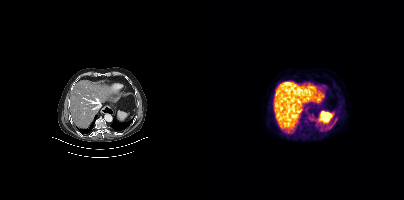
Findings: This slice has no annotated PSMA-avid lesion.
Technique: Two-panel axial: CT | PSMA PET, 18F-PSMA tracer. acquired on Siemens Biograph mCT Flow 20. PET matrix 200×200, 4.1 mm in-plane voxel size.